- Paired axial CT (left) and PSMA PET (right), 18F-PSMA tracer
- acquired on Siemens Biograph mCT Flow 20
- slice position z = -639 mm
- PET matrix 200×200, 4.1 mm in-plane voxel size
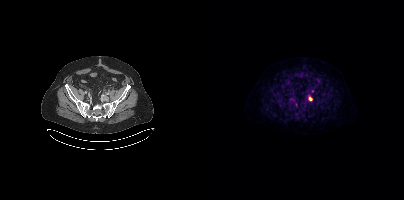
Findings: Coordinates are pixels of the whole 404×200 image, on the PET (right) panel. PSMA-avid tumor lesion bounding box (x0,y0,x1,y1): [308,97,311,101]. Small PSMA-avid focus (2 to 4 PET voxels across) near (center x, center y): (311, 112).